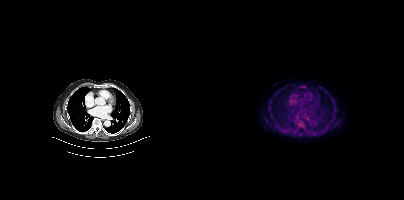
{"modality":"PSMA PET/CT","view":"axial","tracer":"[18F]PSMA-1007","image_size":[404,200],"boxes_on":"pet_panel","coord_format":"x0,y0,x1,y1","lesion_bboxes":[[300,123,304,127]]}